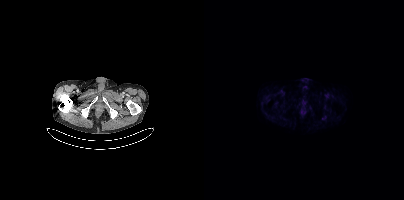
{"modality":"PSMA PET/CT","view":"axial","tracer":"18F","image_size":[404,200],"boxes_on":"pet_panel","coord_format":"x0,y0,x1,y1","psma_avid_lesions":false}